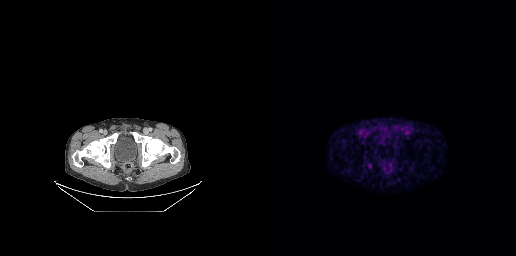
Coordinates are pixels of the whole 516×256 image, on the PET (right) panel. Small PSMA-avid focus (2 to 4 PET voxels across) near (center x, center y): (369, 166).